modality: PSMA PET/CT | tracer: [18F]PSMA-1007 | view: axial
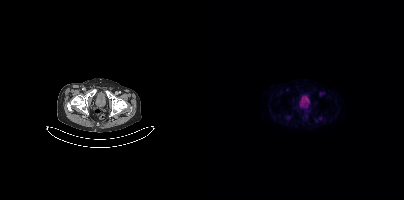
Negative for PSMA-avid disease on this slice.